Technique: Paired axial CT (left) and PSMA PET (right), 18F tracer. slice position z = -929 mm.
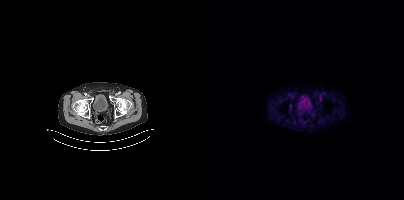
Findings: Coordinates are pixels of the whole 404×200 image, on the PET (right) panel. Small PSMA-avid focus (2 to 4 PET voxels across) near (center x, center y): (290, 106).